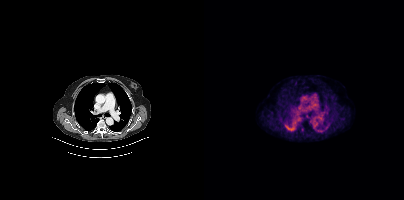
Left: CT. Right: PSMA PET, same axial level, 18F tracer. Acquired on Siemens Biograph mCT Flow 20. Slice position z = -1006 mm. This slice has no annotated PSMA-avid lesion.